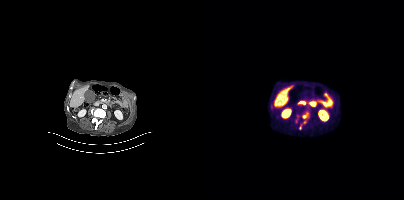
Coordinates are pixels of the whole 404×200 image, on the PET (right) panel. PSMA-avid tumor lesion bounding boxes (x0, y0)-(x1, y1): (299, 112)-(309, 129) / (295, 116)-(299, 123).